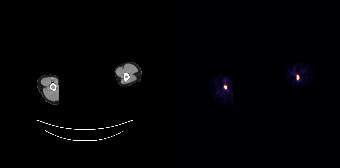
Facial anatomy redacted by setting a rectangular region of the head to black.
Coordinates are pixels of the whole 340×168 image, on the PET (right) panel. PSMA-avid tumor lesion bounding box (x1, y1, x2, y2): x1=296 y1=75 x2=299 y2=79.